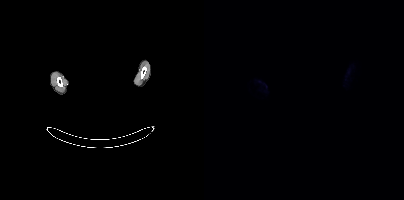
No PSMA-avid tumor lesions on this slice.
Any black rectangle over the head is a privacy mask, not anatomy.